Paired axial CT (left) and PSMA PET (right), [18F]PSMA-1007 tracer. Acquired on Siemens Biograph mCT Flow 20.
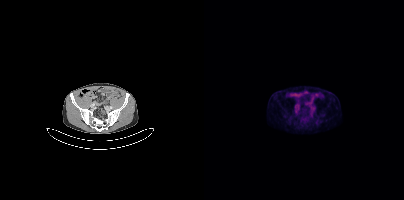
Coordinates are pixels of the whole 404×200 image, on the PET (right) panel. PSMA-avid tumor lesion bounding boxes (x1, y1, x2, y2): x1=294 y1=106 x2=298 y2=110 / x1=310 y1=107 x2=314 y2=111.